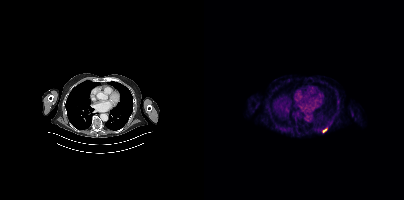
{"image_size":[404,200],"boxes_on":"pet_panel","coord_format":"x0,y0,x1,y1","lesion_bboxes":[],"small_foci_centers":[[324,130]],"modality":"PSMA PET/CT","view":"axial","tracer":"18F"}